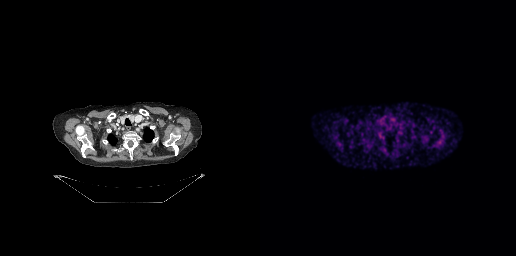
Technique: Left: CT. Right: PSMA PET, same axial level, 68Ga tracer. PET matrix 256×256, 2.7 mm in-plane voxel size.
Findings: Negative for PSMA-avid disease on this slice.